Technique: Two-panel axial: CT | PSMA PET, 18F-PSMA tracer. PET matrix 200×200, 4.1 mm in-plane voxel size.
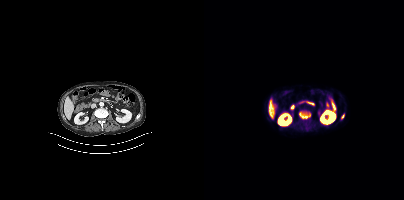
Findings: Coordinates are pixels of the whole 404×200 image, on the PET (right) panel. (showing 3 of 4 foci) PSMA-avid tumor lesion bounding boxes (x0, y0)-(x1, y1): (306, 113)-(310, 117) | (302, 113)-(305, 117). Small PSMA-avid focus (2 to 4 PET voxels across) near (center x, center y): (343, 116).